- Two-panel axial: CT | PSMA PET, 18F-PSMA tracer
- acquired on Siemens Biograph mCT Flow 20
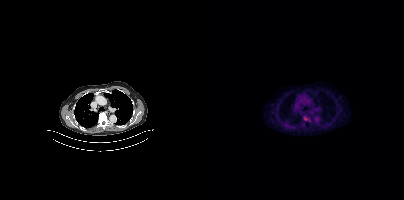
Findings: Coordinates are pixels of the whole 404×200 image, on the PET (right) panel. Small PSMA-avid focus (2 to 4 PET voxels across) near (center x, center y): (305, 118).